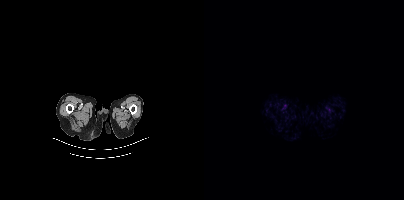
{"image_size":[404,200],"boxes_on":"pet_panel","coord_format":"x0,y0,x1,y1","psma_avid_lesions":false,"modality":"PSMA PET/CT","view":"axial","tracer":"68Ga-PSMA"}